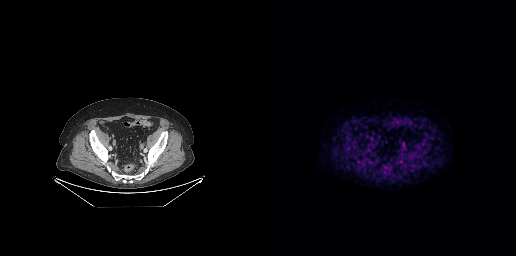
Two-panel axial: CT | PSMA PET, 18F tracer. Acquired on GE Discovery 690. Only PSMA-avid lesion pieces thinner than 2 PET voxels on this slice (not listed).